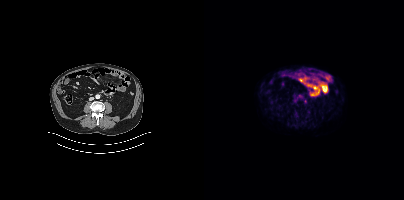
Left: CT. Right: PSMA PET, same axial level, 18F tracer. Only PSMA-avid lesion pieces thinner than 2 PET voxels on this slice (not listed).